Left: CT. Right: PSMA PET, same axial level, [18F]PSMA-1007 tracer. Acquired on Siemens Biograph mCT Flow 20.
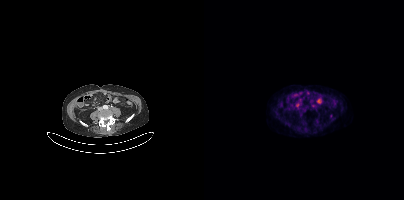
Coordinates are pixels of the whole 404×200 image, on the PET (right) panel. Small PSMA-avid foci (2 to 4 PET voxels across) near (center x, center y): (313, 106) (331, 115).